Two-panel axial: CT | PSMA PET, 18F tracer. Acquired on Siemens Biograph mCT Flow 20. Slice 217 of 393. PET matrix 200×200, 4.1 mm in-plane voxel size.
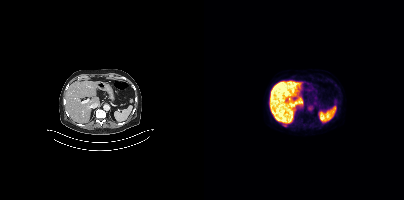
Coordinates are pixels of the whole 404×200 image, on the PET (right) panel. PSMA-avid tumor lesion bounding box (x0,y0,x1,y1): [283,124,287,126].